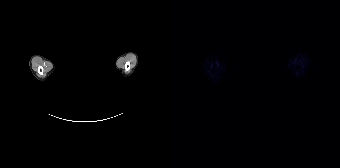
{"image_size":[340,168],"boxes_on":"pet_panel","coord_format":"x0,y0,x1,y1","psma_avid_lesions":false,"modality":"PSMA PET/CT","view":"axial","tracer":"18F-PSMA","deidentification":"head region blanked (face removed)"}